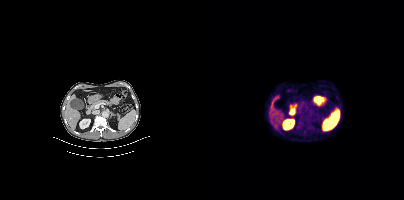
Coordinates are pixels of the whole 404×200 image, on the PET (right) panel. PSMA-avid tumor lesion bounding boxes:
| # | x0 | y0 | x1 | y1 |
|---|---|---|---|---|
| 1 | 305 | 120 | 312 | 129 |
| 2 | 299 | 122 | 303 | 126 |
Paired axial CT (left) and PSMA PET (right), 18F-PSMA tracer. Acquired on Siemens Biograph mCT Flow 20. PET matrix 200×200, 4.1 mm in-plane voxel size.